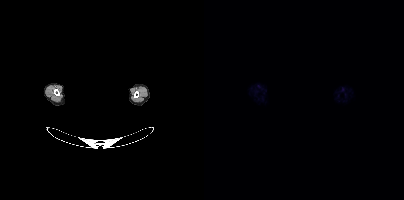
- any black rectangle over the head is a privacy mask, not anatomy
- Paired axial CT (left) and PSMA PET (right), [18F]PSMA-1007 tracer
- PET matrix 200×200, 4.1 mm in-plane voxel size
Findings: No PSMA-avid tumor lesions on this slice.